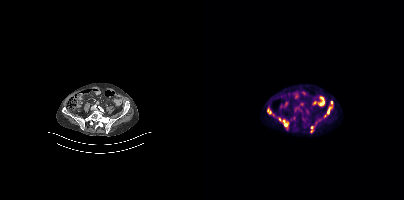
{"modality":"PSMA PET/CT","view":"axial","tracer":"18F-PSMA","image_size":[404,200],"boxes_on":"pet_panel","coord_format":"x0,y0,x1,y1","partial":true,"lesion_bboxes":[[284,123,288,129],[267,108,271,114],[327,107,332,112]],"small_foci_centers":[[279,119],[331,103]]}